Two-panel axial: CT | PSMA PET, 18F-PSMA tracer.
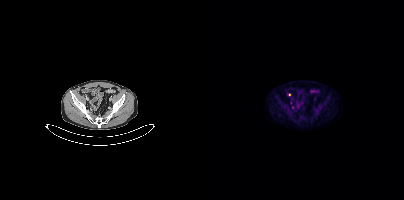
Only PSMA-avid lesion pieces thinner than 2 PET voxels on this slice (not listed).